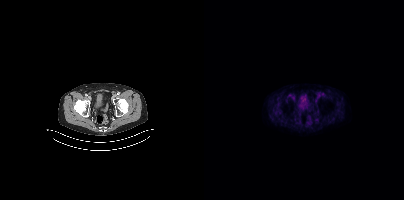
{"modality":"PSMA PET/CT","view":"axial","tracer":"18F-PSMA","image_size":[404,200],"boxes_on":"pet_panel","coord_format":"x0,y0,x1,y1","psma_avid_lesions":false}